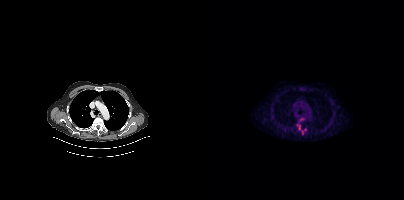
{"image_size":[404,200],"boxes_on":"pet_panel","coord_format":"x0,y0,x1,y1","partial":true,"lesion_bboxes":[],"small_foci_centers":[[299,127],[301,119]],"modality":"PSMA PET/CT","view":"axial","tracer":"18F-PSMA"}